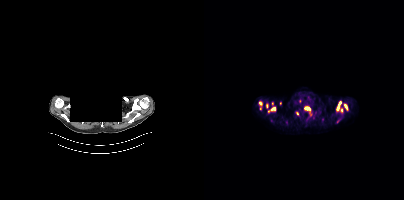
Coordinates are pixels of the whole 404×200 image, on the PET (right) panel. (showing 10 of 11 foci) PSMA-avid tumor lesion bounding boxes (x0, y0)-(x1, y1): (336, 101)-(342, 112) | (304, 106)-(310, 112) | (268, 107)-(275, 112) | (344, 104)-(347, 109) | (259, 101)-(262, 105). Small PSMA-avid foci (2 to 4 PET voxels across) near (center x, center y): (267, 105) | (297, 113) | (280, 103) | (272, 103) | (310, 114).
deidentification: privacy mask over head | modality: PSMA PET/CT | tracer: 18F | view: axial | PET matrix: 200×200